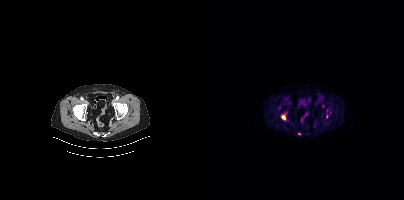
Technique: Two-panel axial: CT | PSMA PET, 18F tracer. PET matrix 200×200, 4.1 mm in-plane voxel size.
Findings: Coordinates are pixels of the whole 404×200 image, on the PET (right) panel. (showing 2 of 3 foci) PSMA-avid tumor lesion bounding box (x0, y0)-(x1, y1): (281, 115)-(285, 119). Small PSMA-avid focus (2 to 4 PET voxels across) near (center x, center y): (298, 133).